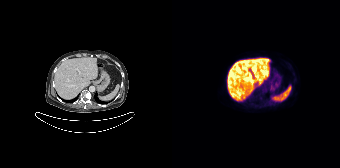
- Two-panel axial: CT | PSMA PET, 18F-PSMA tracer
- acquired on Siemens Biograph 64-4R TruePoint
- slice 94 of 165
- PET matrix 168×168, 4.1 mm in-plane voxel size
Findings: This slice has no annotated PSMA-avid lesion.